Left: CT. Right: PSMA PET, same axial level, 18F-PSMA tracer. Acquired on Siemens Biograph 64-4R TruePoint. PET matrix 168×168, 4.1 mm in-plane voxel size.
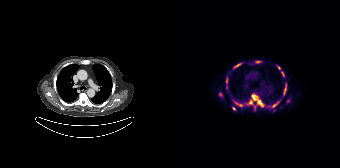
Coordinates are pixels of the whole 340×168 image, on the PET (right) panel. (showing 12 of 14 foci) PSMA-avid tumor lesion bounding boxes (x0,y0,x1,y1): [247,94,264,106], [283,85,286,94], [234,102,242,106], [272,101,278,107], [233,64,240,68], [281,71,284,76], [226,77,227,83]. Small PSMA-avid foci (2 to 4 PET voxels across) near (center x, center y): (233, 108), (221, 94), (279, 68), (254, 107), (226, 87).